Technique: Two-panel axial: CT | PSMA PET, [18F]PSMA-1007 tracer. acquired on Siemens Biograph mCT Flow 20. PET matrix 200×200, 4.1 mm in-plane voxel size.
Note: A rectangle over the head was blacked out to remove identifiable facial features.
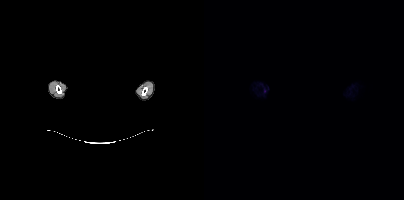
Findings: No tumor lesions annotated on this slice.